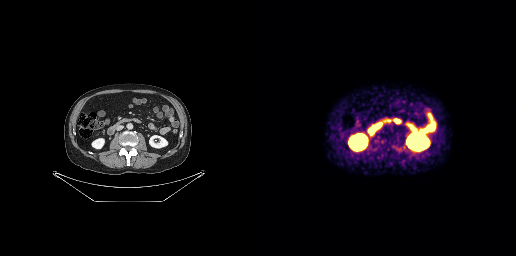
{"modality":"PSMA PET/CT","view":"axial","tracer":"[68Ga]Ga-PSMA-11","image_size":[516,256],"boxes_on":"pet_panel","coord_format":"x0,y0,x1,y1","psma_avid_lesions":false}